Technique: Left: CT. Right: PSMA PET, same axial level, 18F-PSMA tracer.
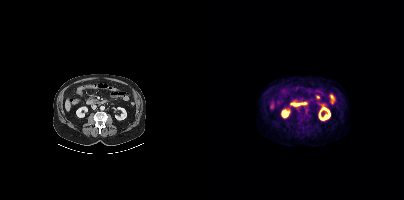
Findings: No PSMA-avid tumor lesions on this slice.